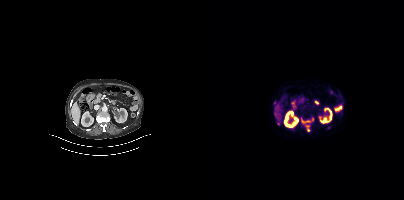
{"modality":"PSMA PET/CT","view":"axial","tracer":"68Ga","image_size":[404,200],"boxes_on":"pet_panel","coord_format":"x0,y0,x1,y1","partial":true,"lesion_bboxes":[[301,118,310,122],[306,125,309,131],[277,121,280,125]],"small_foci_centers":[[304,106]]}